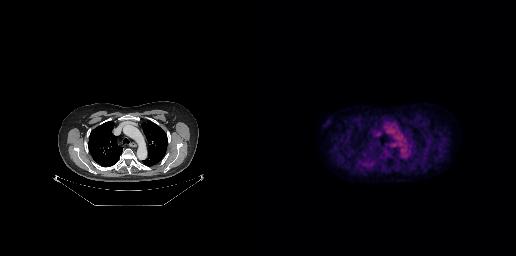
Technique: Paired axial CT (left) and PSMA PET (right), 18F-PSMA tracer. slice position z = -171 mm.
Findings: Negative for PSMA-avid disease on this slice.